Two-panel axial: CT | PSMA PET, 68Ga-PSMA tracer. Slice position z = -387 mm.
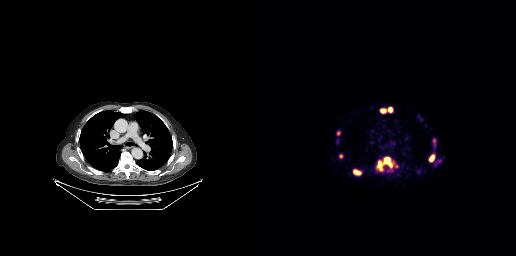
Coordinates are pixels of the whole 516×256 image, on the PET (right) panel. (showing 8 of 9 foci) PSMA-avid tumor lesion bounding boxes (x1, y1, x2, y2): x1=377 y1=157 x2=392 y2=169; x1=429 y1=155 x2=434 y2=161; x1=354 y1=170 x2=360 y2=174; x1=381 y1=109 x2=386 y2=112. Small PSMA-avid foci (2 to 4 PET voxels across) near (center x, center y): (389, 109); (338, 133); (396, 166); (341, 156).